Two-panel axial: CT | PSMA PET, 68Ga-PSMA tracer. Acquired on Siemens Biograph 64-4R TruePoint.
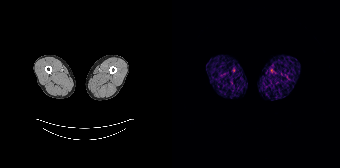
No PSMA-avid tumor lesions on this slice.